- Left: CT. Right: PSMA PET, same axial level, 18F-PSMA tracer
- slice 87 of 448
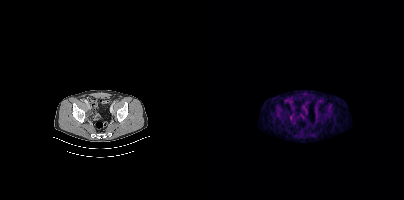
Findings: Coordinates are pixels of the whole 404×200 image, on the PET (right) panel. PSMA-avid tumor lesion bounding box (x1, y1, x2, y2): x1=289 y1=116 x2=292 y2=120. Small PSMA-avid focus (2 to 4 PET voxels across) near (center x, center y): (316, 116).